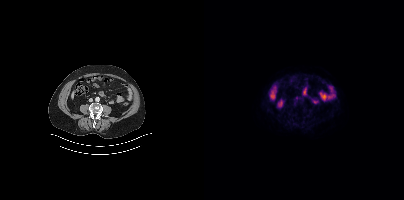
Findings: Negative for PSMA-avid disease on this slice.
- Paired axial CT (left) and PSMA PET (right), 18F tracer
- slice 155 of 413